modality: PSMA PET/CT | tracer: [18F]PSMA-1007 | view: axial
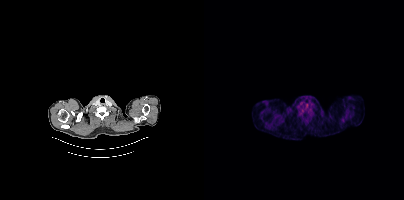
Negative for PSMA-avid disease on this slice.